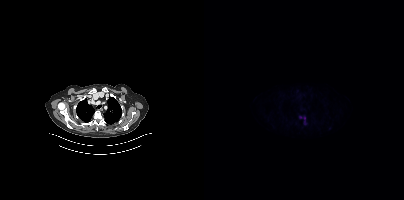
Coordinates are pixels of the whole 404×200 image, on the PET (right) panel. PSMA-avid tumor lesion bounding box (x0,y0,x1,y1): [304,117,305,124]. Small PSMA-avid focus (2 to 4 PET voxels across) near (center x, center y): (300, 117). Paired axial CT (left) and PSMA PET (right), 18F tracer. Slice 319 of 395.